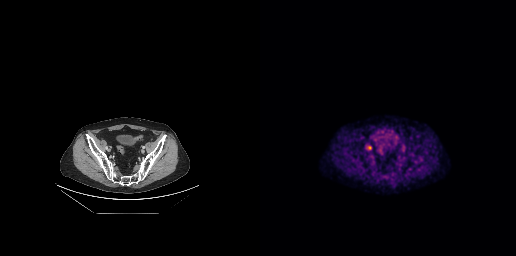
Two-panel axial: CT | PSMA PET, [18F]PSMA-1007 tracer. Acquired on GE Discovery 690. Slice position z = -589 mm. PET matrix 256×256, 2.7 mm in-plane voxel size. Only PSMA-avid lesion pieces thinner than 2 PET voxels on this slice (not listed).